Technique: Paired axial CT (left) and PSMA PET (right), 18F-PSMA tracer. slice 371 of 391.
Note: Head region blanked for anonymization (face removed).
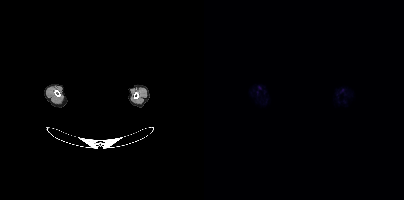
Findings: Negative for PSMA-avid disease on this slice.